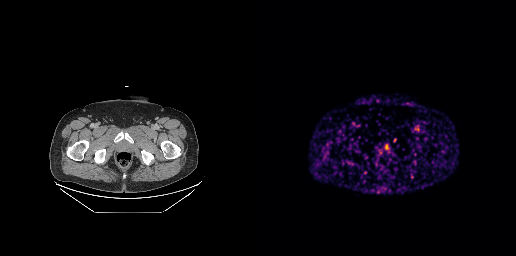
Coordinates are pixels of the whole 516×256 image, on the PET (right) panel. Small PSMA-avid focus (2 to 4 PET voxels across) near (center x, center y): (386, 146).